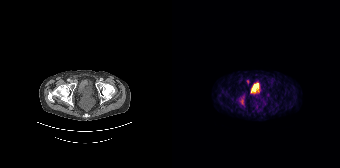
{"modality":"PSMA PET/CT","view":"axial","tracer":"68Ga","image_size":[340,168],"boxes_on":"pet_panel","coord_format":"x0,y0,x1,y1","lesion_bboxes":[[239,99,243,103]],"small_foci_centers":[[247,81]]}